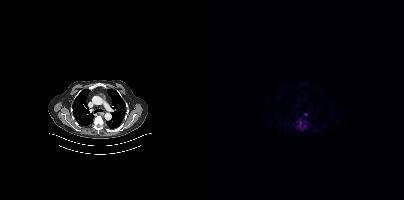
Coordinates are pixels of the whole 404×200 image, on the PET (right) panel. (showing 1 of 2 foci) PSMA-avid tumor lesion bounding box (x1, y1, x2, y2): x1=296 y1=119 x2=306 y2=130.